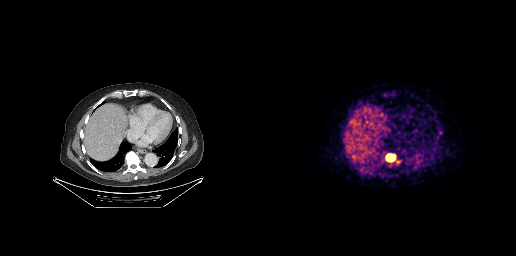
Paired axial CT (left) and PSMA PET (right), 68Ga tracer. Acquired on GE Discovery 690. Slice 171 of 263. PET matrix 256×256, 2.7 mm in-plane voxel size. Coordinates are pixels of the whole 516×256 image, on the PET (right) panel. PSMA-avid tumor lesion bounding box (x1, y1, x2, y2): x1=386 y1=154 x2=395 y2=161.